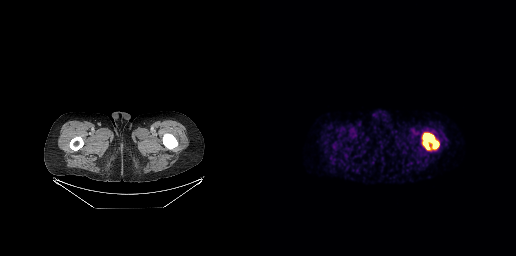
Coordinates are pixels of the whole 516×256 image, on the PET (right) panel. PSMA-avid tumor lesion bounding box (x1, y1, x2, y2): x1=422 y1=133 x2=439 y2=149.